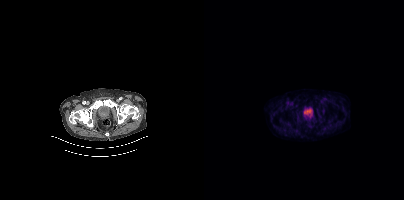
{"modality":"PSMA PET/CT","view":"axial","tracer":"18F","image_size":[404,200],"boxes_on":"pet_panel","coord_format":"x0,y0,x1,y1","psma_avid_lesions":false}